Left: CT. Right: PSMA PET, same axial level, 68Ga-PSMA tracer. PET matrix 256×256, 2.7 mm in-plane voxel size.
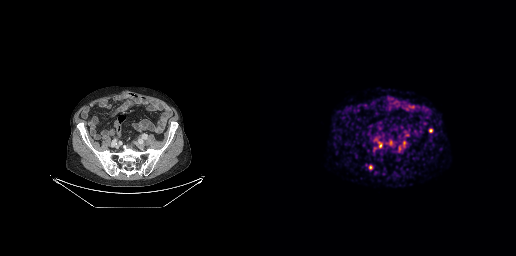
Coordinates are pixels of the whole 516×256 image, on the PET (right) panel. PSMA-avid tumor lesion bounding boxes (x0, y0)-(x1, y1): (378, 142)-(382, 148) | (403, 141)-(405, 146) | (369, 165)-(372, 169). Small PSMA-avid foci (2 to 4 PET voxels across) near (center x, center y): (430, 130) | (390, 142) | (406, 134) | (399, 148).